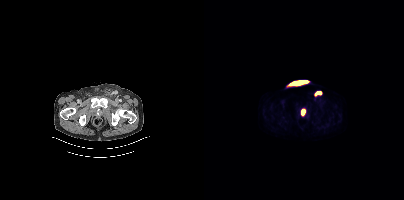
Technique: Two-panel axial: CT | PSMA PET, 18F tracer.
Findings: Coordinates are pixels of the whole 404×200 image, on the PET (right) panel. PSMA-avid tumor lesion bounding boxes (x0,y0,x1,y1): [315,91,321,96] [301,109,305,115].